modality: PSMA PET/CT | tracer: 18F | view: axial
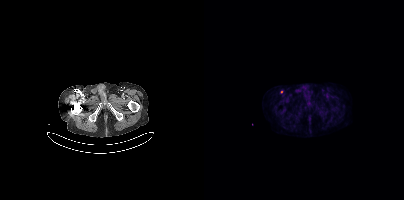
Coordinates are pixels of the whole 404×200 image, on the PET (right) panel. Small PSMA-avid focus (2 to 4 PET voxels across) near (center x, center y): (281, 91).